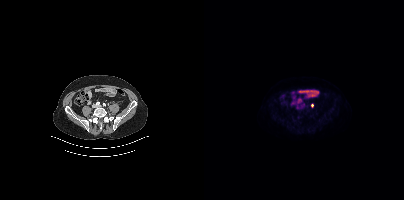
Paired axial CT (left) and PSMA PET (right), 18F tracer. Slice 135 of 442. PET matrix 200×200, 4.1 mm in-plane voxel size. Coordinates are pixels of the whole 404×200 image, on the PET (right) panel. Small PSMA-avid focus (2 to 4 PET voxels across) near (center x, center y): (312, 105).